- Two-panel axial: CT | PSMA PET, 18F tracer
- acquired on Siemens Biograph mCT Flow 20
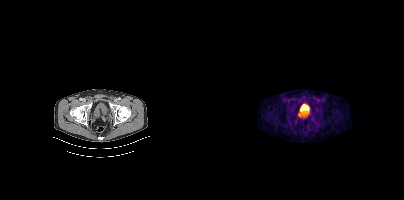
Findings: Negative for PSMA-avid disease on this slice.